Paired axial CT (left) and PSMA PET (right), [18F]PSMA-1007 tracer. Acquired on Siemens Biograph mCT Flow 20. Slice 113 of 409.
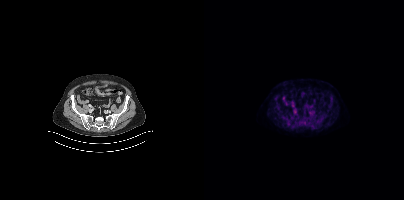
Coordinates are pixels of the whole 404×200 image, on the PET (right) panel. PSMA-avid tumor lesion bounding boxes:
| # | x0 | y0 | x1 | y1 |
|---|---|---|---|---|
| 1 | 293 | 108 | 297 | 113 |
| 2 | 290 | 102 | 294 | 105 |